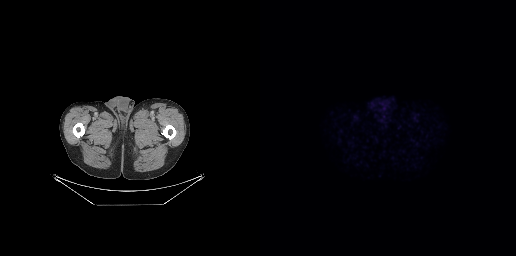
Negative for PSMA-avid disease on this slice.